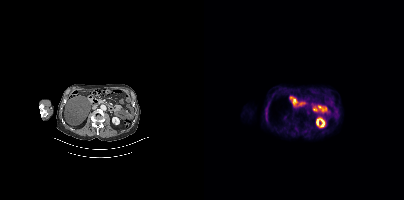
No tumor lesions annotated on this slice.
modality: PSMA PET/CT | tracer: 18F-PSMA | view: axial